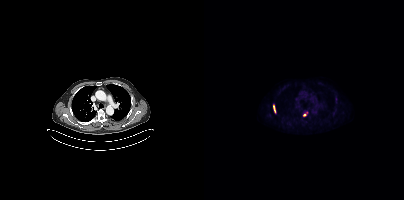
Coordinates are pixels of the whole 404×200 image, on the PET (right) panel. PSMA-avid tumor lesion bounding boxes:
| # | x0 | y0 | x1 | y1 |
|---|---|---|---|---|
| 1 | 304 | 111 | 307 | 115 |
| 2 | 273 | 106 | 275 | 111 |
Paired axial CT (left) and PSMA PET (right), 18F-PSMA tracer. Acquired on Siemens Biograph mCT Flow 20. Slice 296 of 403.